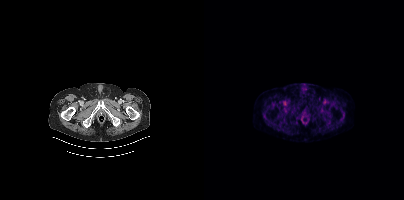
No tumor lesions annotated on this slice. Two-panel axial: CT | PSMA PET, [18F]PSMA-1007 tracer.